- Paired axial CT (left) and PSMA PET (right), [18F]PSMA-1007 tracer
- slice 348 of 409
- PET matrix 200×200, 4.1 mm in-plane voxel size
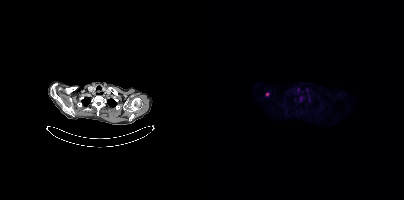
Findings: Coordinates are pixels of the whole 404×200 image, on the PET (right) panel. Small PSMA-avid focus (2 to 4 PET voxels across) near (center x, center y): (267, 94).